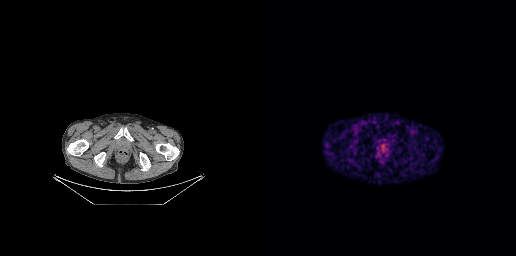
Two-panel axial: CT | PSMA PET, 68Ga-PSMA tracer.
Coordinates are pixels of the whole 516×256 image, on the PET (right) panel. PSMA-avid tumor lesion bounding boxes:
| # | x0 | y0 | x1 | y1 |
|---|---|---|---|---|
| 1 | 380 | 143 | 386 | 148 |